Two-panel axial: CT | PSMA PET, [18F]PSMA-1007 tracer.
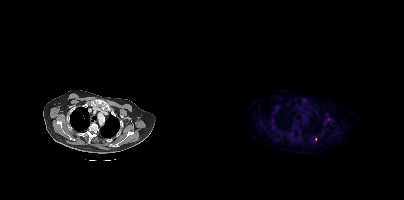
Coordinates are pixels of the whole 404×200 image, on the PET (right) panel. Small PSMA-avid focus (2 to 4 PET voxels across) near (center x, center y): (315, 139).